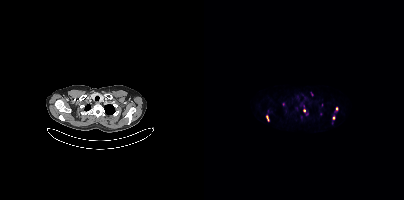
Coordinates are pixels of the whole 404×200 image, on the PET (right) panel. (showing 5 of 10 foci) PSMA-avid tumor lesion bounding box (x0, y0)-(x1, y1): (267, 116)-(268, 120). Small PSMA-avid foci (2 to 4 PET voxels across) near (center x, center y): (312, 93); (304, 111); (336, 108); (333, 117). Left: CT. Right: PSMA PET, same axial level, 68Ga tracer.